- Left: CT. Right: PSMA PET, same axial level, 18F-PSMA tracer
- slice 204 of 444
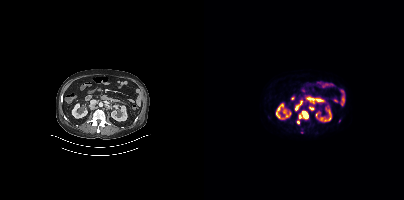
Findings: Coordinates are pixels of the whole 404×200 image, on the PET (right) panel. PSMA-avid tumor lesion bounding boxes (x0,y0,x1,y1): [299,111,308,118], [295,101,302,110]. Small PSMA-avid foci (2 to 4 PET voxels across) near (center x, center y): (298, 122), (311, 108).